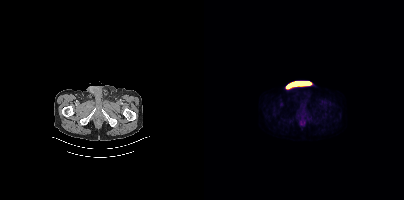
- Left: CT. Right: PSMA PET, same axial level, [18F]PSMA-1007 tracer
- PET matrix 200×200, 4.1 mm in-plane voxel size
Findings: No tumor lesions annotated on this slice.